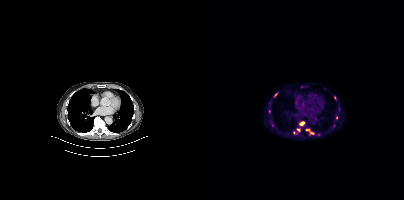
Left: CT. Right: PSMA PET, same axial level, 18F tracer. Acquired on Siemens Biograph mCT Flow 20.
Coordinates are pixels of the whole 404×200 image, on the PET (right) panel. PSMA-avid tumor lesion bounding boxes (partial; 1 more focus not listed):
| # | x0 | y0 | x1 | y1 |
|---|---|---|---|---|
| 1 | 300 | 121 | 304 | 125 |
Small PSMA-avid foci (2 to 4 PET voxels across) near (center x, center y): (307, 129); (311, 133); (298, 130); (334, 97); (336, 117); (275, 94).